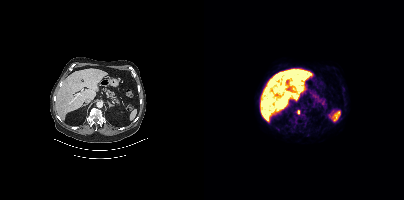
Paired axial CT (left) and PSMA PET (right), 18F-PSMA tracer. Acquired on Siemens Biograph mCT Flow 20. Slice 243 of 454.
Coordinates are pixels of the whole 404×200 image, on the PET (right) panel. PSMA-avid tumor lesion bounding boxes:
| # | x0 | y0 | x1 | y1 |
|---|---|---|---|---|
| 1 | 297 | 110 | 300 | 114 |